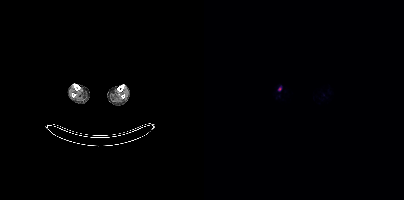
modality: PSMA PET/CT | tracer: 18F-PSMA | view: axial
Coordinates are pixels of the whole 404×200 image, on the PET (right) panel. Small PSMA-avid focus (2 to 4 PET voxels across) near (center x, center y): (279, 88).